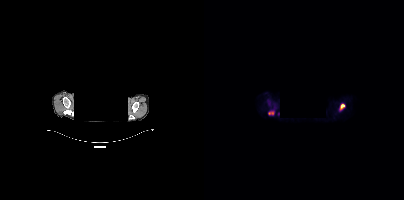
Findings: Coordinates are pixels of the whole 404×200 image, on the PET (right) panel. PSMA-avid tumor lesion bounding boxes (x0,y0,x1,y1): [340,104,344,109]; [268,111,274,114].
Technique: Paired axial CT (left) and PSMA PET (right), 18F-PSMA tracer. acquired on Siemens Biograph mCT Flow 20. slice 322 of 375. PET matrix 200×200, 4.1 mm in-plane voxel size.
Note: A rectangular block over the head has been blanked out for de-identification.